Technique: Paired axial CT (left) and PSMA PET (right), [18F]PSMA-1007 tracer. acquired on Siemens Biograph mCT Flow 20. PET matrix 200×200, 4.1 mm in-plane voxel size.
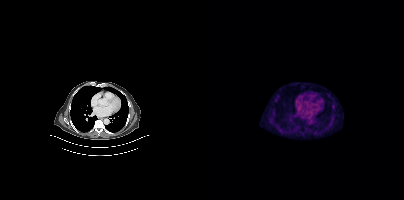
Findings: Negative for PSMA-avid disease on this slice.